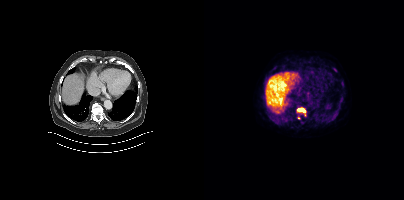
{"modality":"PSMA PET/CT","view":"axial","tracer":"18F","image_size":[404,200],"boxes_on":"pet_panel","coord_format":"x0,y0,x1,y1","partial":true,"lesion_bboxes":[[331,114,337,119],[341,82,344,86],[340,98,343,102],[298,109,304,111],[324,120,328,123]],"small_foci_centers":[[334,69]]}